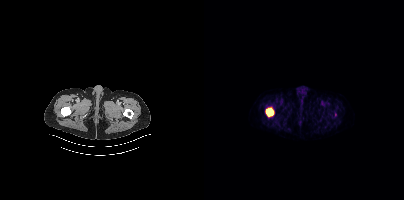
modality: PSMA PET/CT | tracer: 18F | view: axial
Coordinates are pixels of the whole 404×200 image, on the PET (right) panel. PSMA-avid tumor lesion bounding box (x0,y0,x1,y1): [266,108,273,116].